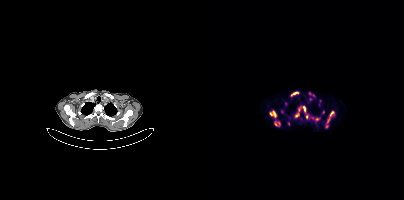
{"modality":"PSMA PET/CT","view":"axial","tracer":"[68Ga]Ga-PSMA-11","image_size":[404,200],"boxes_on":"pet_panel","coord_format":"x0,y0,x1,y1","partial":true,"lesion_bboxes":[[270,110,276,117],[327,111,334,123],[290,92,298,96],[310,117,318,120],[303,106,305,111],[305,113,307,118]],"small_foci_centers":[[286,103],[282,111],[276,123],[297,115],[288,123],[326,126],[309,93],[278,123]]}